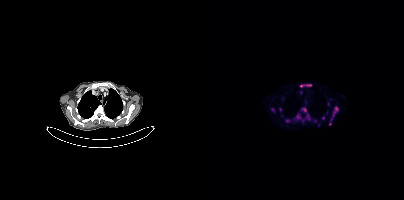
Findings: Coordinates are pixels of the whole 404×200 image, on the PET (right) panel. (showing 10 of 14 foci) PSMA-avid tumor lesion bounding boxes (x0, y0)-(x1, y1): (333, 106)-(338, 116); (300, 84)-(311, 87); (285, 119)-(290, 122); (302, 108)-(306, 112); (307, 114)-(309, 119). Small PSMA-avid foci (2 to 4 PET voxels across) near (center x, center y): (298, 116); (330, 124); (272, 109); (280, 109); (323, 118).
Technique: Paired axial CT (left) and PSMA PET (right), 18F-PSMA tracer.